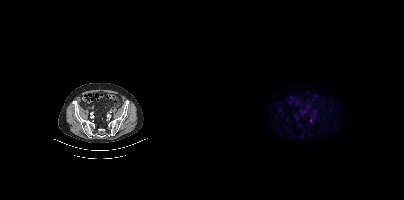
- Paired axial CT (left) and PSMA PET (right), 18F-PSMA tracer
- acquired on Siemens Biograph mCT Flow 20
Findings: Coordinates are pixels of the whole 404×200 image, on the PET (right) panel. Small PSMA-avid focus (2 to 4 PET voxels across) near (center x, center y): (315, 110).